Left: CT. Right: PSMA PET, same axial level, 18F-PSMA tracer. Slice 259 of 435. PET matrix 200×200, 4.1 mm in-plane voxel size.
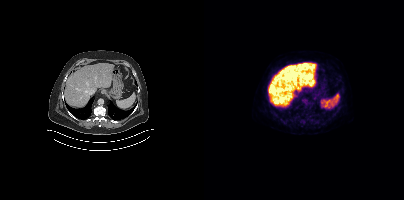
Negative for PSMA-avid disease on this slice.